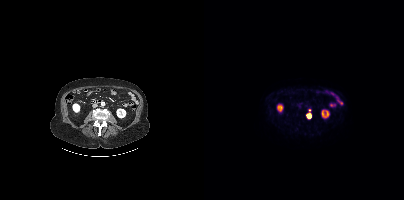
Left: CT. Right: PSMA PET, same axial level, 18F-PSMA tracer.
Coordinates are pixels of the whole 404×200 image, on the PET (right) panel. PSMA-avid tumor lesion bounding boxes:
| # | x0 | y0 | x1 | y1 |
|---|---|---|---|---|
| 1 | 307 | 114 | 311 | 118 |